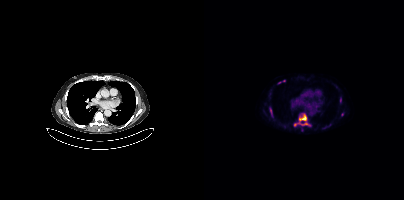
{"image_size":[404,200],"boxes_on":"pet_panel","coord_format":"x0,y0,x1,y1","lesion_bboxes":[[294,114,308,125],[270,108,273,117],[323,124,330,128]],"small_foci_centers":[[342,114],[340,99],[284,80],[279,82]],"modality":"PSMA PET/CT","view":"axial","tracer":"[18F]PSMA-1007"}